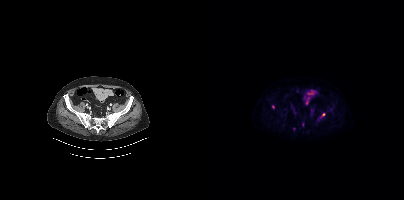
Coordinates are pixels of the whole 404×200 image, on the PET (right) panel. PSMA-avid tumor lesion bounding box (x1, y1, x2, y2): x1=302 y1=122 x2=304 y2=126. Small PSMA-avid foci (2 to 4 PET voxels across) near (center x, center y): (273, 106) | (323, 114). Two-panel axial: CT | PSMA PET, [18F]PSMA-1007 tracer. Acquired on Siemens Biograph mCT Flow 20. PET matrix 200×200, 4.1 mm in-plane voxel size.